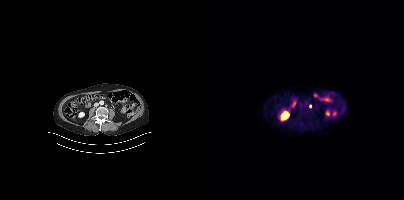
Coordinates are pixels of the whole 404×200 image, on the PET (right) panel. Small PSMA-avid focus (2 to 4 PET voxels across) near (center x, center y): (310, 106).